Two-panel axial: CT | PSMA PET, [68Ga]Ga-PSMA-11 tracer. PET matrix 200×200, 4.1 mm in-plane voxel size.
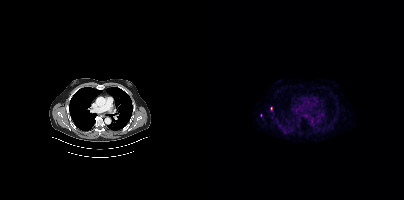
Coordinates are pixels of the whole 404×200 image, on the PET (right) panel. (showing 1 of 2 foci) Small PSMA-avid focus (2 to 4 PET voxels across) near (center x, center y): (271, 108).